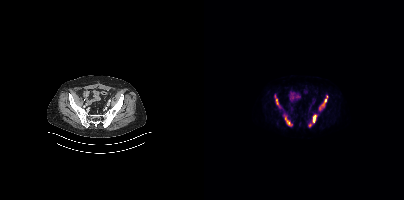
Coordinates are pixels of the whole 404×200 image, on the PET (right) panel. PSMA-avid tumor lesion bounding boxes (x0,y0,x1,y1): [319,96,327,109]; [285,117,292,125]; [275,95,278,105]; [313,115,316,122]. Small PSMA-avid focus (2 to 4 PET voxels across) near (center x, center y): (310, 125).